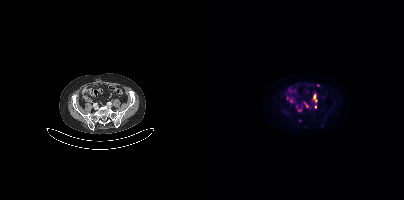
- Left: CT. Right: PSMA PET, same axial level, [18F]PSMA-1007 tracer
- slice 114 of 395
Findings: Coordinates are pixels of the whole 404×200 image, on the PET (right) panel. PSMA-avid tumor lesion bounding box (x0, y0)-(x1, y1): (314, 95)-(317, 101). Small PSMA-avid foci (2 to 4 PET voxels across) near (center x, center y): (315, 107) | (298, 109) | (306, 105).